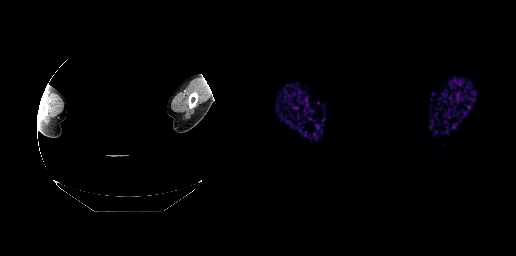
- de-identified by setting a box covering the face to black before release
- Paired axial CT (left) and PSMA PET (right), 68Ga-PSMA tracer
- acquired on GE Discovery 690
- slice 294 of 299
Findings: No PSMA-avid tumor lesions on this slice.